modality: PSMA PET/CT | tracer: [18F]PSMA-1007 | view: axial
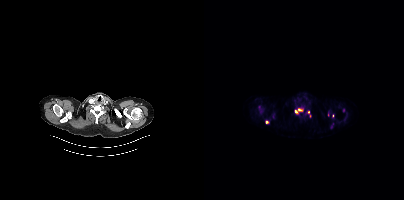
Coordinates are pixels of the whole 404×200 image, on the PET (right) panel. (showing 3 of 6 foci) PSMA-avid tumor lesion bounding box (x0, y0)-(x1, y1): (295, 108)-(302, 113). Small PSMA-avid foci (2 to 4 PET voxels across) near (center x, center y): (267, 122) | (308, 112).